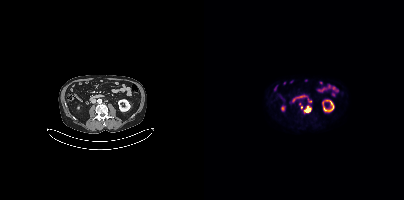
{"modality":"PSMA PET/CT","view":"axial","tracer":"18F-PSMA","image_size":[404,200],"boxes_on":"pet_panel","coord_format":"x0,y0,x1,y1","lesion_bboxes":[[303,106,310,113],[308,98,311,103]],"small_foci_centers":[[300,103],[301,107]]}